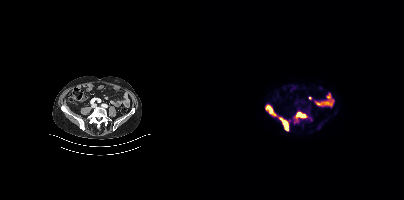
Findings: Coordinates are pixels of the whole 404×200 image, on the PET (right) panel. PSMA-avid tumor lesion bounding boxes (x0,y0,x1,y1): [279,117,288,130], [265,105,276,115], [296,112,305,117], [294,119,298,122], [308,117,312,120].
- Two-panel axial: CT | PSMA PET, 18F-PSMA tracer
- acquired on Siemens Biograph mCT Flow 20
- PET matrix 200×200, 4.1 mm in-plane voxel size